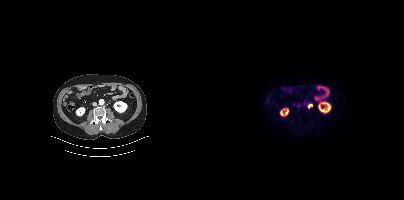
Coordinates are pixels of the whole 404×200 image, on the PET (right) panel. PSMA-avid tumor lesion bounding box (x0,y0,x1,y1): [308,104,312,108].